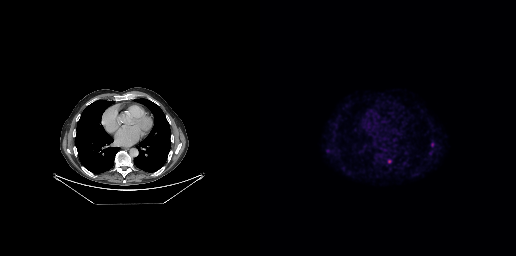
{"modality":"PSMA PET/CT","view":"axial","tracer":"18F","image_size":[516,256],"boxes_on":"pet_panel","coord_format":"x0,y0,x1,y1","lesion_bboxes":[],"small_foci_centers":[[389,161],[432,144]]}